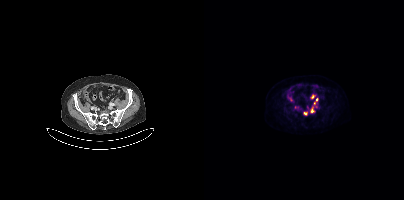
- Left: CT. Right: PSMA PET, same axial level, 18F-PSMA tracer
- acquired on Siemens Biograph mCT Flow 20
- slice position z = -2 mm
Findings: Coordinates are pixels of the whole 404×200 image, on the PET (right) panel. (showing 4 of 5 foci) PSMA-avid tumor lesion bounding boxes (x0, y0)-(x1, y1): (314, 98)-(317, 104) / (311, 108)-(314, 112). Small PSMA-avid foci (2 to 4 PET voxels across) near (center x, center y): (305, 113) / (312, 96).